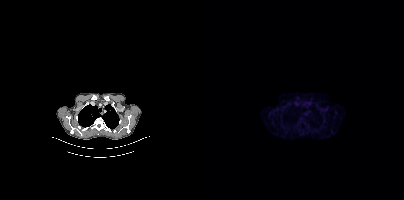
{"image_size":[404,200],"boxes_on":"pet_panel","coord_format":"x0,y0,x1,y1","psma_avid_lesions":false,"modality":"PSMA PET/CT","view":"axial","tracer":"18F-PSMA"}